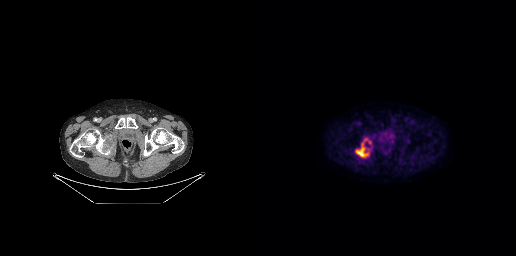
Technique: Paired axial CT (left) and PSMA PET (right), [18F]PSMA-1007 tracer.
Findings: Coordinates are pixels of the whole 516×256 image, on the PET (right) panel. PSMA-avid tumor lesion bounding box (x0, y0)-(x1, y1): (355, 138)-(371, 157).